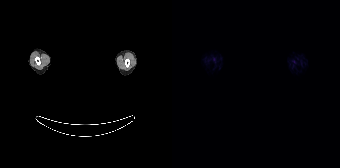
No PSMA-avid tumor lesions on this slice. Face de-identified by blanking a block of the head. Left: CT. Right: PSMA PET, same axial level, 18F tracer.